An anonymization step blacked out a rectangle over the head in this scan. Paired axial CT (left) and PSMA PET (right), [18F]PSMA-1007 tracer. Slice 452 of 452. PET matrix 200×200, 4.1 mm in-plane voxel size.
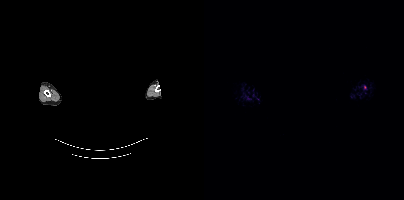
Negative for PSMA-avid disease on this slice.